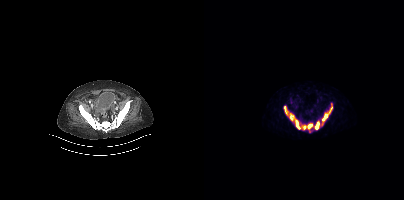
{"image_size":[404,200],"boxes_on":"pet_panel","coord_format":"x0,y0,x1,y1","lesion_bboxes":[],"small_foci_centers":[[331,105],[298,126],[287,114]],"modality":"PSMA PET/CT","view":"axial","tracer":"[68Ga]Ga-PSMA-11"}